modality: PSMA PET/CT | tracer: [18F]PSMA-1007 | view: axial
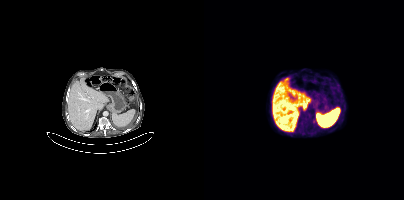
This slice has no annotated PSMA-avid lesion.